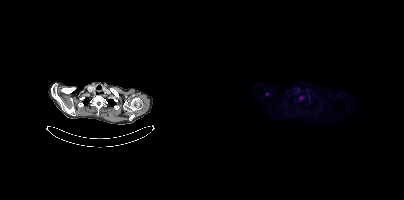
Technique: Paired axial CT (left) and PSMA PET (right), 18F-PSMA tracer. acquired on Siemens Biograph mCT Flow 20. PET matrix 200×200, 4.1 mm in-plane voxel size.
Findings: Only PSMA-avid lesion pieces thinner than 2 PET voxels on this slice (not listed).